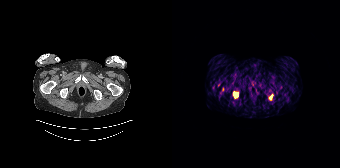
Coordinates are pixels of the whole 340×168 image, on the PET (right) panel. PSMA-avid tumor lesion bounding boxes (x0,y0,x1,y1): [233,91,238,97]; [269,94,272,99]; [222,87,224,91].
modality: PSMA PET/CT | tracer: [68Ga]Ga-PSMA-11 | view: axial